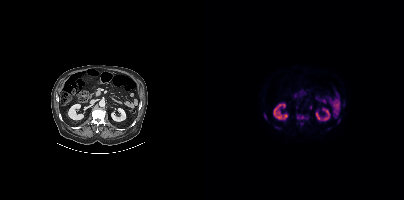
Technique: Left: CT. Right: PSMA PET, same axial level, 18F-PSMA tracer.
Findings: Coordinates are pixels of the whole 404×200 image, on the PET (right) panel. PSMA-avid tumor lesion bounding boxes (x1, y1, x2, y2): x1=297 y1=114 x2=308 y2=119; x1=264 y1=114 x2=266 y2=119. Small PSMA-avid focus (2 to 4 PET voxels across) near (center x, center y): (301, 123).